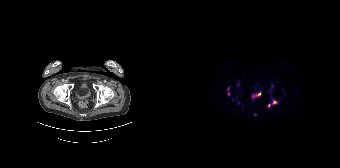
{"modality":"PSMA PET/CT","view":"axial","tracer":"18F","image_size":[340,168],"boxes_on":"pet_panel","coord_format":"x0,y0,x1,y1","partial":true,"lesion_bboxes":[[272,100,277,104]],"small_foci_centers":[[269,105],[228,93],[227,88]]}